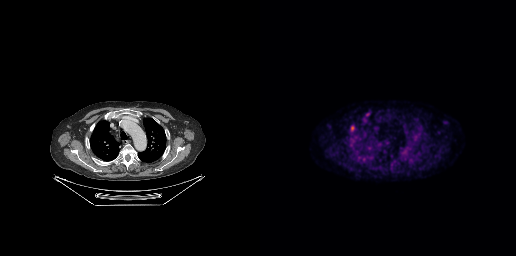
Findings: Coordinates are pixels of the whole 516×256 image, on the PET (right) panel. PSMA-avid tumor lesion bounding box (x1, y1, x2, y2): x1=351 y1=126 x2=354 y2=130. Small PSMA-avid focus (2 to 4 PET voxels across) near (center x, center y): (367, 114).
Technique: Left: CT. Right: PSMA PET, same axial level, [18F]PSMA-1007 tracer. slice 208 of 263.